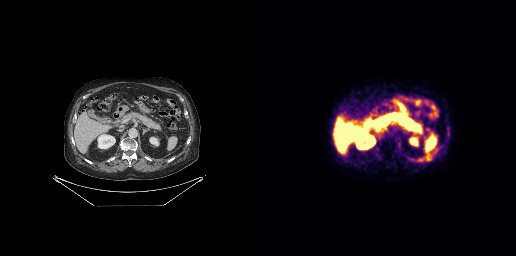
- Two-panel axial: CT | PSMA PET, 18F tracer
- slice position z = -551 mm
Findings: No PSMA-avid tumor lesions on this slice.